Paired axial CT (left) and PSMA PET (right), [18F]PSMA-1007 tracer. Slice 120 of 435. PET matrix 200×200, 4.1 mm in-plane voxel size.
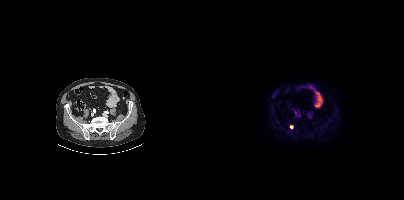
Coordinates are pixels of the whole 404×200 image, on the PET (right) panel. PSMA-avid tumor lesion bounding boxes (partial; 1 more focus not listed):
| # | x0 | y0 | x1 | y1 |
|---|---|---|---|---|
| 1 | 289 | 125 | 293 | 128 |